Paired axial CT (left) and PSMA PET (right), [18F]PSMA-1007 tracer.
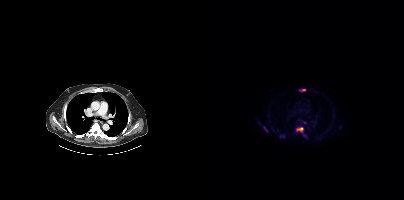
Coordinates are pixels of the whole 404×200 image, on the PET (right) panel. (showing 4 of 5 foci) PSMA-avid tumor lesion bounding boxes (x1, y1, x2, y2): x1=296 y1=127 x2=303 y2=132; x1=263 y1=126 x2=267 y2=131; x1=301 y1=89 x2=305 y2=91. Small PSMA-avid focus (2 to 4 PET voxels across) near (center x, center y): (304, 122).